Paired axial CT (left) and PSMA PET (right), [18F]PSMA-1007 tracer. PET matrix 200×200, 4.1 mm in-plane voxel size.
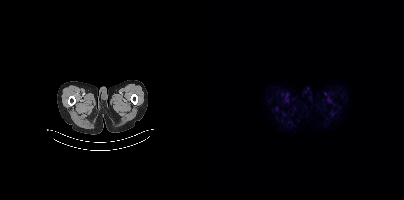
No tumor lesions annotated on this slice.